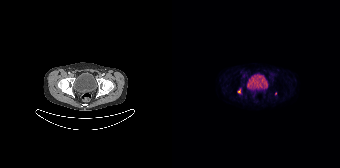
Coordinates are pixels of the whole 340×168 image, on the PET (right) panel. PSMA-avid tumor lesion bounding box (x1, y1, x2, y2): x1=238 y1=89 x2=240 y2=93. Small PSMA-avid focus (2 to 4 PET voxels across) near (center x, center y): (275, 93).